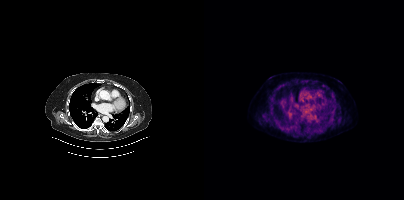
modality: PSMA PET/CT | tracer: 18F-PSMA | view: axial | PET matrix: 200×200
This slice has no annotated PSMA-avid lesion.